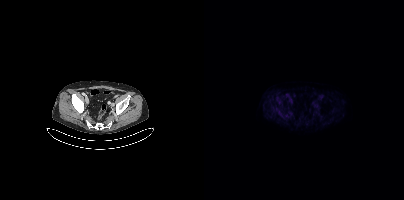
Two-panel axial: CT | PSMA PET, 18F tracer. PET matrix 200×200, 4.1 mm in-plane voxel size. No tumor lesions annotated on this slice.